Technique: Two-panel axial: CT | PSMA PET, 68Ga tracer. slice 67 of 195. PET matrix 168×168, 4.1 mm in-plane voxel size.
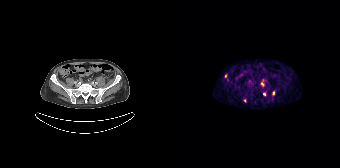
Findings: Coordinates are pixels of the whole 340×168 image, on the PET (right) panel. (showing 5 of 6 foci) Small PSMA-avid foci (2 to 4 PET voxels across) near (center x, center y): (262, 83) | (264, 94) | (273, 92) | (225, 76) | (244, 100).